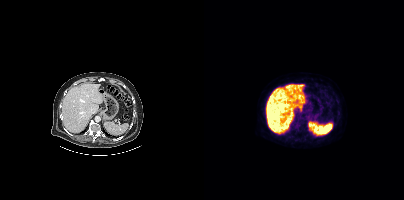
Left: CT. Right: PSMA PET, same axial level, [18F]PSMA-1007 tracer. Acquired on Siemens Biograph mCT Flow 20. Slice position z = -1201 mm. PET matrix 200×200, 4.1 mm in-plane voxel size. No PSMA-avid tumor lesions on this slice.